Left: CT. Right: PSMA PET, same axial level, 18F tracer. Acquired on Siemens Biograph mCT Flow 20.
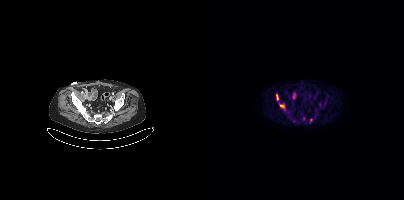
Coordinates are pixels of the whole 404×200 image, on the PET (right) panel. PSMA-avid tumor lesion bounding boxes:
| # | x0 | y0 | x1 | y1 |
|---|---|---|---|---|
| 1 | 280 | 105 | 284 | 109 |
| 2 | 276 | 94 | 278 | 99 |
Small PSMA-avid focus (2 to 4 PET voxels across) near (center x, center y): (310, 119).